Two-panel axial: CT | PSMA PET, 18F tracer. Slice position z = -643 mm. PET matrix 256×256, 2.7 mm in-plane voxel size.
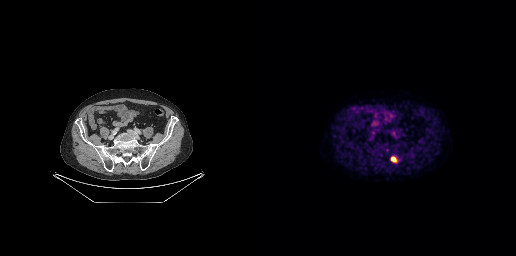
Coordinates are pixels of the whole 516×256 image, on the PET (right) panel. Small PSMA-avid focus (2 to 4 PET voxels across) near (center x, center y): (393, 158).